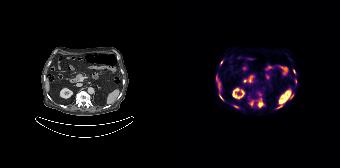
Findings: Coordinates are pixels of the whole 340×168 image, on the PET (right) panel. PSMA-avid tumor lesion bounding boxes (x1, y1, x2, y2): x1=258 y1=98 x2=263 y2=107 / x1=219 y1=93 x2=223 y2=100 / x1=233 y1=105 x2=238 y2=108 / x1=276 y1=105 x2=282 y2=108 / x1=251 y1=101 x2=253 y2=105. Small PSMA-avid foci (2 to 4 PET voxels across) near (center x, center y): (294, 71) / (221, 62) / (216, 75) / (295, 80) / (293, 94).
Technique: Two-panel axial: CT | PSMA PET, 18F-PSMA tracer. slice position z = -1304 mm.